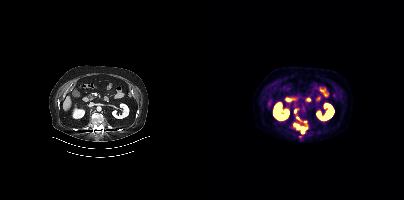
Coordinates are pixels of the whole 404×200 image, on the PET (right) panel. PSMA-avid tumor lesion bounding boxes (x1, y1, x2, y2): x1=294 y1=123 x2=301 y2=129 | x1=302 y1=127 x2=306 y2=132. Small PSMA-avid foci (2 to 4 PET voxels across) near (center x, center y): (295, 111) | (297, 117) | (300, 136) | (305, 121).